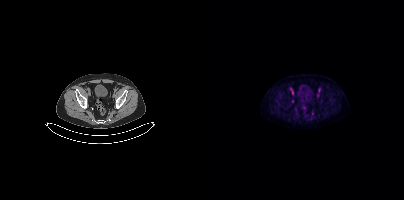
Findings: Coordinates are pixels of the whole 404×200 image, on the PET (right) panel. Small PSMA-avid focus (2 to 4 PET voxels across) near (center x, center y): (292, 101).
Technique: Paired axial CT (left) and PSMA PET (right), 18F tracer. PET matrix 200×200, 4.1 mm in-plane voxel size.